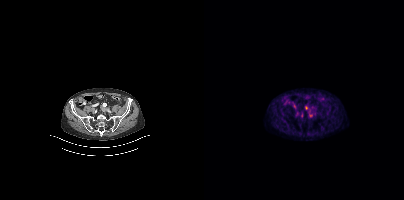
Paired axial CT (left) and PSMA PET (right), [68Ga]Ga-PSMA-11 tracer. Coordinates are pixels of the whole 404×200 image, on the PET (right) panel. (showing 4 of 5 foci) Small PSMA-avid foci (2 to 4 PET voxels across) near (center x, center y): (310, 115) / (294, 105) / (306, 107) / (301, 115).